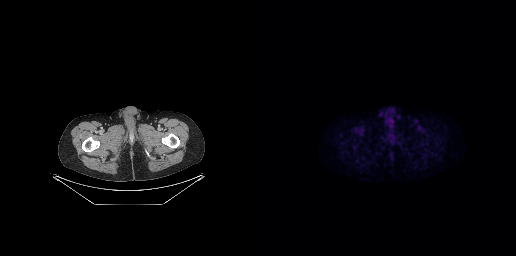
No tumor lesions annotated on this slice. Two-panel axial: CT | PSMA PET, 18F tracer. Slice 29 of 263.